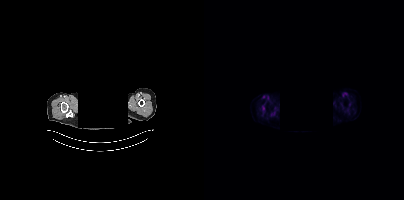
- Left: CT. Right: PSMA PET, same axial level, [18F]PSMA-1007 tracer
- PET matrix 200×200, 4.1 mm in-plane voxel size
- face de-identified by blanking a block of the head
Findings: No tumor lesions annotated on this slice.